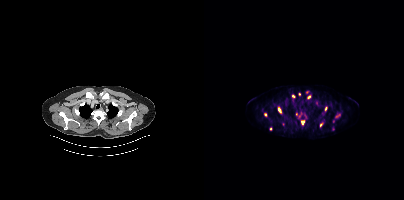
Left: CT. Right: PSMA PET, same axial level, 18F tracer. Acquired on Siemens Biograph mCT Flow 20. Slice position z = -410 mm. Coordinates are pixels of the whole 404×200 image, on the PET (right) panel. (showing 10 of 12 foci) PSMA-avid tumor lesion bounding box (x1, y1, x2, y2): x1=278 y1=108 x2=281 y2=112. Small PSMA-avid foci (2 to 4 PET voxels across) near (center x, center y): (308, 96) / (302, 122) / (326, 108) / (321, 124) / (293, 96) / (265, 114) / (270, 128) / (299, 93) / (336, 116).